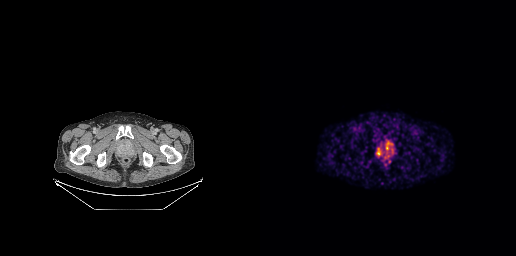
Paired axial CT (left) and PSMA PET (right), 68Ga-PSMA tracer. Acquired on GE Discovery 690. Slice position z = -884 mm.
Coordinates are pixels of the whole 516×256 image, on the PET (right) panel. PSMA-avid tumor lesion bounding boxes:
| # | x0 | y0 | x1 | y1 |
|---|---|---|---|---|
| 1 | 375 | 139 | 394 | 158 |